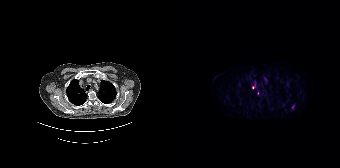
- Left: CT. Right: PSMA PET, same axial level, 18F tracer
- acquired on Siemens Biograph 64-4R TruePoint
Findings: Coordinates are pixels of the whole 340×168 image, on the PET (right) panel. (showing 2 of 4 foci) Small PSMA-avid foci (2 to 4 PET voxels across) near (center x, center y): (253, 86) / (293, 106).